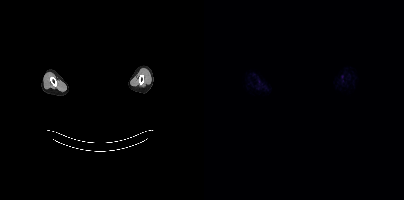
{"modality":"PSMA PET/CT","view":"axial","tracer":"[18F]PSMA-1007","image_size":[404,200],"boxes_on":"pet_panel","coord_format":"x0,y0,x1,y1","deidentification":"head region blacked out before release","psma_avid_lesions":false}